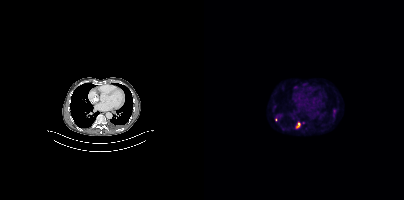
modality: PSMA PET/CT | tracer: 18F | view: axial
Coordinates are pixels of the whole 404×200 image, on the PET (right) panel. PSMA-avid tumor lesion bounding boxes (x1, y1, x2, y2): x1=296 y1=122 x2=300 y2=128 / x1=275 y1=115 x2=281 y2=120 / x1=333 y1=109 x2=336 y2=113.